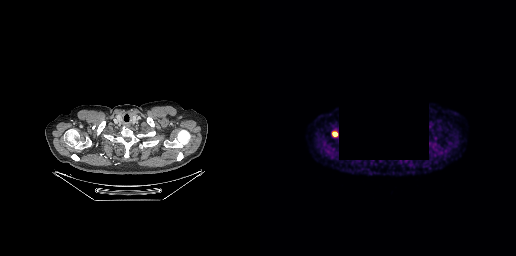
{"modality":"PSMA PET/CT","view":"axial","tracer":"18F-PSMA","image_size":[516,256],"boxes_on":"pet_panel","coord_format":"x0,y0,x1,y1","lesion_bboxes":[[333,132,337,136]],"de-identification":"rectangular block set to black"}